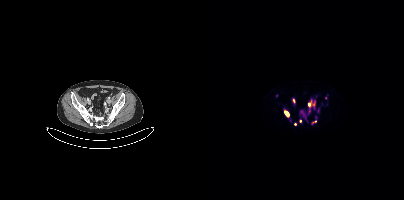
Findings: Coordinates are pixels of the whole 404×200 image, on the PET (right) panel. (showing 12 of 14 foci) PSMA-avid tumor lesion bounding boxes (x0, y0)-(x1, y1): (308, 100)-(314, 107) | (302, 112)-(306, 119) | (284, 111)-(289, 117) | (308, 109)-(310, 113). Small PSMA-avid foci (2 to 4 PET voxels across) near (center x, center y): (318, 110) | (293, 100) | (276, 95) | (300, 121) | (315, 121) | (295, 124) | (325, 97) | (290, 120).
Technique: Paired axial CT (left) and PSMA PET (right), [68Ga]Ga-PSMA-11 tracer. slice position z = -1439 mm.